Technique: Two-panel axial: CT | PSMA PET, 18F tracer. acquired on Siemens Biograph mCT Flow 20. PET matrix 200×200, 4.1 mm in-plane voxel size.
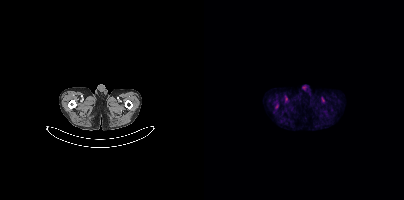
Findings: Coordinates are pixels of the whole 404×200 image, on the PET (right) panel. Small PSMA-avid focus (2 to 4 PET voxels across) near (center x, center y): (277, 106).